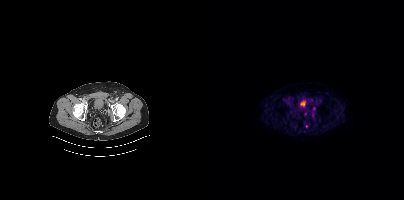
Coordinates are pixels of the whole 404×200 image, on the PET (right) panel. (showing 1 of 2 foci) Small PSMA-avid focus (2 to 4 PET voxels across) near (center x, center y): (307, 126). Paired axial CT (left) and PSMA PET (right), 18F tracer.